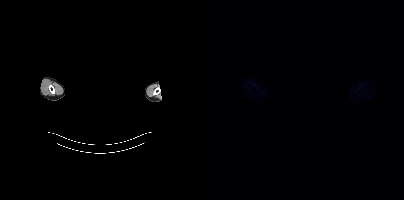
Two-panel axial: CT | PSMA PET, 18F-PSMA tracer. The head region is masked for de-identification. This slice has no annotated PSMA-avid lesion.